A rectangular block over the head has been blanked out for de-identification. Paired axial CT (left) and PSMA PET (right), 18F-PSMA tracer. Acquired on Siemens Biograph mCT Flow 20. Slice 831 of 963.
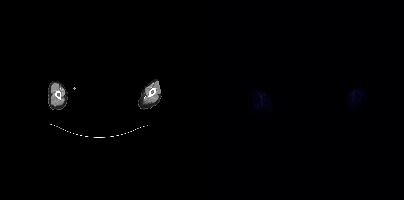
This slice has no annotated PSMA-avid lesion.